modality: PSMA PET/CT | tracer: [18F]PSMA-1007 | view: axial | PET matrix: 200×200
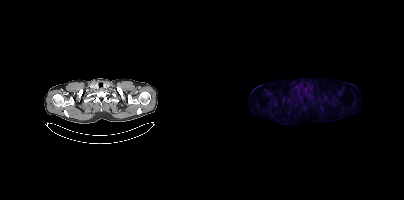
This slice has no annotated PSMA-avid lesion.